modality: PSMA PET/CT | tracer: [18F]PSMA-1007 | view: axial
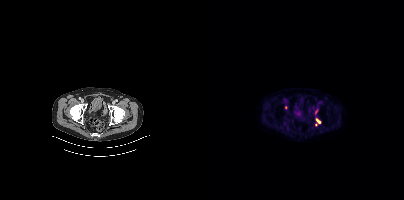
Coordinates are pixels of the whole 404×200 image, on the PET (right) panel. (showing 2 of 3 foci) PSMA-avid tumor lesion bounding box (x0, y0)-(x1, y1): (316, 118)-(320, 123). Small PSMA-avid focus (2 to 4 PET voxels across) near (center x, center y): (315, 124).